Left: CT. Right: PSMA PET, same axial level, 18F tracer. Acquired on Siemens Biograph mCT Flow 20.
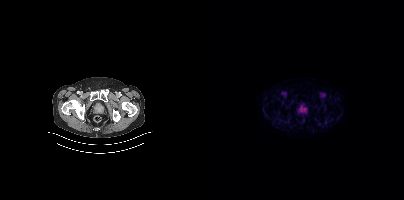
This slice has no annotated PSMA-avid lesion.